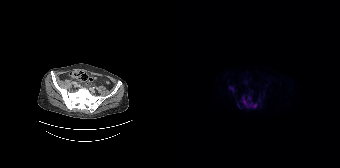
Coordinates are pixels of the whole 340×168 image, on the PET (right) panel. PSMA-avid tumor lesion bounding boxes (x0, y0)-(x1, y1): (242, 97)-(256, 107); (229, 86)-(233, 91); (237, 102)-(241, 108). Small PSMA-avid focus (2 to 4 PET voxels across) near (center x, center y): (248, 97). Left: CT. Right: PSMA PET, same axial level, [18F]PSMA-1007 tracer. Acquired on Siemens Biograph 64-4R TruePoint. Slice 54 of 165.